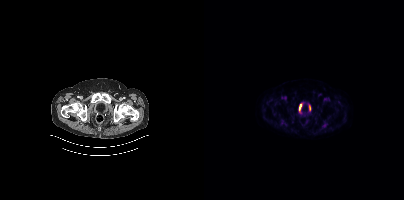
This slice has no annotated PSMA-avid lesion.